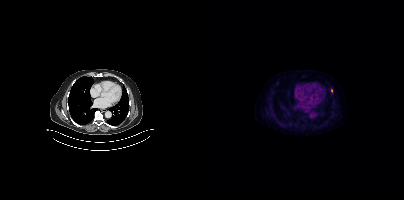
{"modality":"PSMA PET/CT","view":"axial","tracer":"[18F]PSMA-1007","image_size":[404,200],"boxes_on":"pet_panel","coord_format":"x0,y0,x1,y1","lesion_bboxes":[],"small_foci_centers":[[331,91]]}